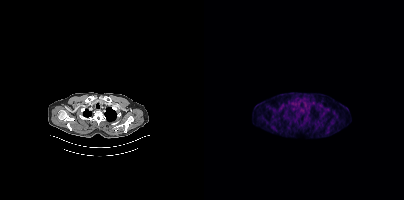
modality: PSMA PET/CT | tracer: 18F | view: axial | PET matrix: 200×200
No PSMA-avid tumor lesions on this slice.